modality: PSMA PET/CT | tracer: [18F]PSMA-1007 | view: axial | PET matrix: 200×200
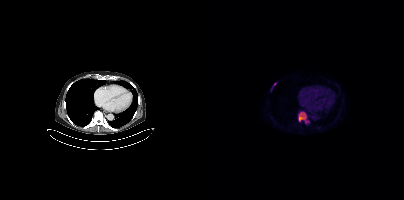
Coordinates are pixels of the whole 404×200 image, on the PET (right) panel. PSMA-avid tumor lesion bounding boxes (x1, y1, x2, y2): x1=298 y1=111 x2=309 y2=123 | x1=273 y1=82 x2=276 y2=86. Small PSMA-avid focus (2 to 4 PET voxels across) near (center x, center y): (271, 89).